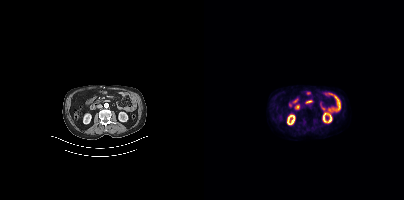
Findings: No PSMA-avid tumor lesions on this slice.
- Two-panel axial: CT | PSMA PET, [18F]PSMA-1007 tracer
- slice 161 of 401